Paired axial CT (left) and PSMA PET (right), [68Ga]Ga-PSMA-11 tracer. Slice position z = -594 mm.
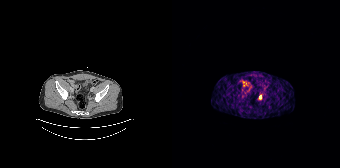
Coordinates are pixels of the whole 340×168 image, on the PET (right) panel. Small PSMA-avid focus (2 to 4 PET voxels across) near (center x, center y): (260, 96).